Paired axial CT (left) and PSMA PET (right), 18F-PSMA tracer. Slice position z = -824 mm. PET matrix 200×200, 4.1 mm in-plane voxel size.
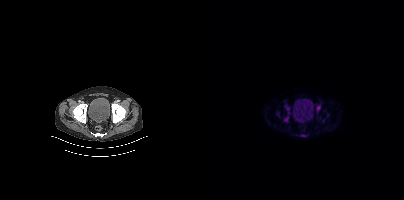
Coordinates are pixels of the whole 404×200 image, on the PET (right) panel. (showing 4 of 5 foci) PSMA-avid tumor lesion bounding boxes (x0, y0)-(x1, y1): (316, 104)-(320, 111) / (284, 116)-(288, 121) / (285, 105)-(289, 113). Small PSMA-avid focus (2 to 4 PET voxels across) near (center x, center y): (323, 120).